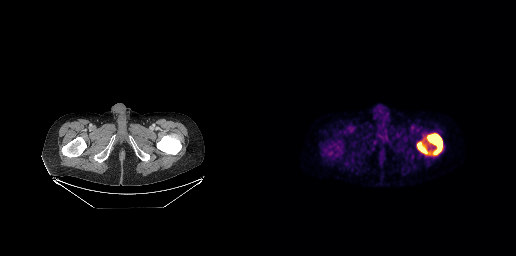
Left: CT. Right: PSMA PET, same axial level, [18F]PSMA-1007 tracer. PET matrix 256×256, 2.7 mm in-plane voxel size. Coordinates are pixels of the whole 516×256 image, on the PET (right) panel. PSMA-avid tumor lesion bounding boxes (x1, y1, x2, y2): x1=427 y1=133 x2=442 y2=155; x1=417 y1=142 x2=429 y2=154.